- Paired axial CT (left) and PSMA PET (right), [18F]PSMA-1007 tracer
- acquired on Siemens Biograph mCT Flow 20
- slice 186 of 452
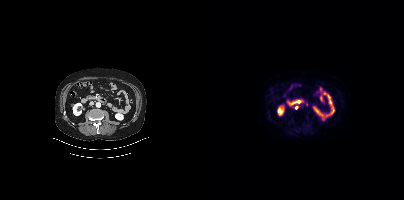
Findings: Coordinates are pixels of the whole 404×200 image, on the PET (right) panel. Small PSMA-avid focus (2 to 4 PET voxels across) near (center x, center y): (296, 107).